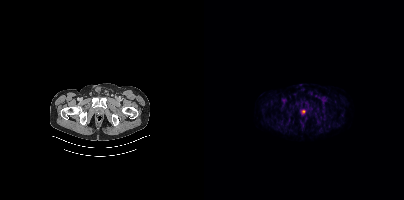
Coordinates are pixels of the whole 404×200 image, on the PET (right) panel. PSMA-avid tumor lesion bounding box (x1, y1, x2, y2): x1=301 y1=110 x2=305 y2=113.